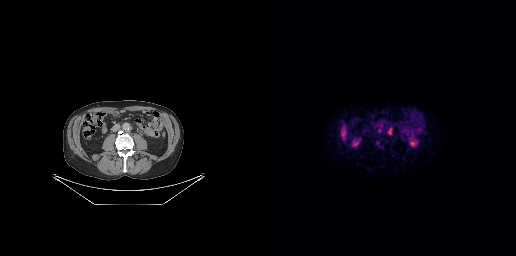
Technique: Paired axial CT (left) and PSMA PET (right), [18F]PSMA-1007 tracer.
Findings: Coordinates are pixels of the whole 516×256 image, on the PET (right) panel. PSMA-avid tumor lesion bounding box (x0, y0)-(x1, y1): (388, 128)-(391, 133).